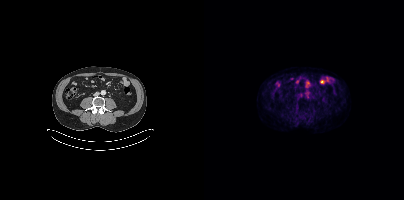
- Left: CT. Right: PSMA PET, same axial level, 18F-PSMA tracer
- slice 183 of 454
- PET matrix 200×200, 4.1 mm in-plane voxel size
Findings: Only PSMA-avid lesion pieces thinner than 2 PET voxels on this slice (not listed).